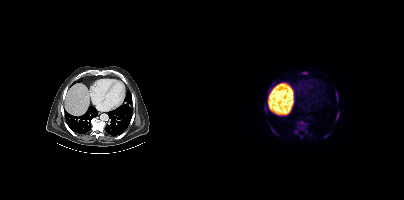
{"image_size":[404,200],"boxes_on":"pet_panel","coord_format":"x0,y0,x1,y1","partial":true,"lesion_bboxes":[[270,127,278,135],[335,91,338,98],[299,121,306,124],[335,113,339,120],[300,126,305,129],[324,134,328,137]],"small_foci_centers":[[296,131],[265,111],[305,131]],"modality":"PSMA PET/CT","view":"axial","tracer":"18F"}